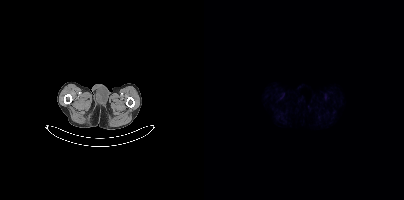
modality: PSMA PET/CT | tracer: 18F-PSMA | view: axial | PET matrix: 200×200
This slice has no annotated PSMA-avid lesion.